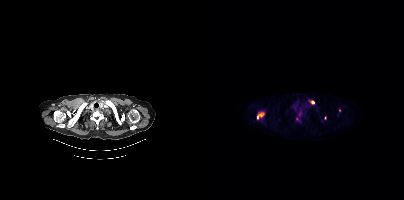
{"modality":"PSMA PET/CT","view":"axial","tracer":"18F-PSMA","image_size":[404,200],"boxes_on":"pet_panel","coord_format":"x0,y0,x1,y1","partial":true,"lesion_bboxes":[[256,112,264,119]],"small_foci_centers":[[312,102],[317,109],[339,110],[300,113],[297,118],[325,118]]}